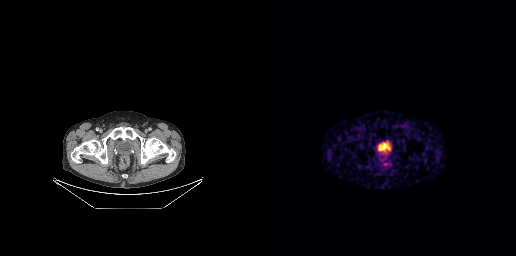
Two-panel axial: CT | PSMA PET, [68Ga]Ga-PSMA-11 tracer. Acquired on GE Discovery 690. Negative for PSMA-avid disease on this slice.